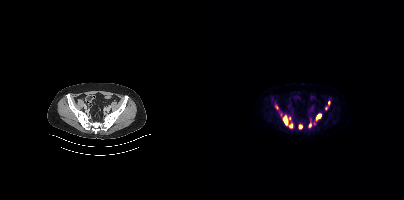
{"modality":"PSMA PET/CT","view":"axial","tracer":"18F-PSMA","image_size":[404,200],"boxes_on":"pet_panel","coord_format":"x0,y0,x1,y1","partial":true,"lesion_bboxes":[[283,115,288,125],[316,114,321,119],[289,123,292,128],[299,124,302,128],[309,123,311,127]],"small_foci_centers":[[328,102],[289,118],[276,107]]}